Technique: Left: CT. Right: PSMA PET, same axial level, [18F]PSMA-1007 tracer. PET matrix 168×168, 4.1 mm in-plane voxel size.
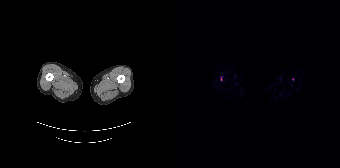
Findings: Only PSMA-avid lesion pieces thinner than 2 PET voxels on this slice (not listed).